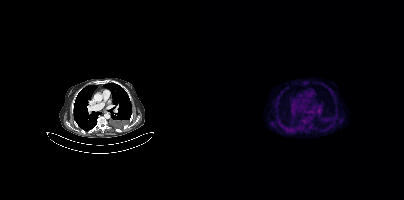
Left: CT. Right: PSMA PET, same axial level, 18F tracer. Acquired on Siemens Biograph mCT Flow 20. No tumor lesions annotated on this slice.